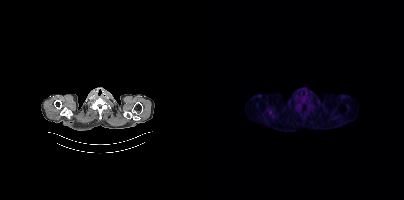
Technique: Paired axial CT (left) and PSMA PET (right), 18F-PSMA tracer. acquired on Siemens Biograph mCT Flow 20.
Findings: This slice has no annotated PSMA-avid lesion.